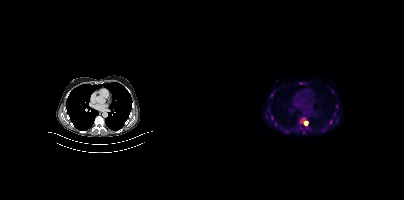
Coordinates are pixels of the whole 404×200 image, on the PET (right) panel. PSMA-avid tumor lesion bounding boxes (partial; 3 more foci not listed):
| # | x0 | y0 | x1 | y1 |
|---|---|---|---|---|
| 1 | 303 | 120 | 308 | 125 |
| 2 | 299 | 82 | 306 | 84 |
Small PSMA-avid foci (2 to 4 PET voxels across) near (center x, center y): (272, 94); (336, 106); (337, 120); (334, 114).
Paired axial CT (left) and PSMA PET (right), [18F]PSMA-1007 tracer. Acquired on Siemens Biograph mCT Flow 20. Slice position z = -356 mm.